A rectangular block over the head has been blanked out for de-identification. Paired axial CT (left) and PSMA PET (right), 68Ga-PSMA tracer. Acquired on GE Discovery 690. PET matrix 256×256, 2.7 mm in-plane voxel size.
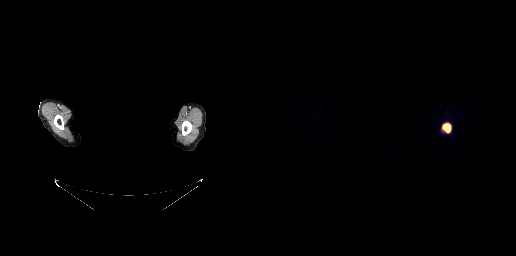
Coordinates are pixels of the whole 516×256 image, on the PET (right) panel. PSMA-avid tumor lesion bounding boxes:
| # | x0 | y0 | x1 | y1 |
|---|---|---|---|---|
| 1 | 443 | 124 | 450 | 132 |